Two-panel axial: CT | PSMA PET, 18F-PSMA tracer. Slice 18 of 401. PET matrix 200×200, 4.1 mm in-plane voxel size.
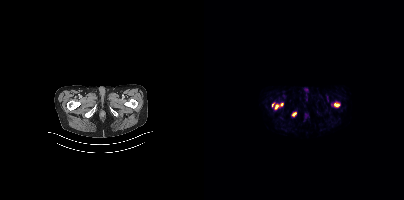
Coordinates are pixels of the whole 404×200 image, on the PET (right) panel. PSMA-avid tumor lesion bounding boxes:
| # | x0 | y0 | x1 | y1 |
|---|---|---|---|---|
| 1 | 334 | 103 | 339 | 106 |
| 2 | 275 | 104 | 279 | 108 |
Small PSMA-avid foci (2 to 4 PET voxels across) near (center x, center y): (273, 104); (294, 114); (281, 104).